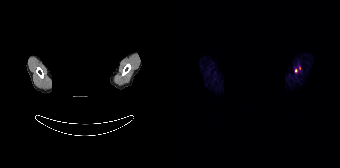
Any black rectangle over the head is a privacy mask, not anatomy. Two-panel axial: CT | PSMA PET, 68Ga tracer. Acquired on Siemens Biograph 64-4R TruePoint. Slice position z = -234 mm. Coordinates are pixels of the whole 340×168 image, on the PET (right) panel. Small PSMA-avid focus (2 to 4 PET voxels across) near (center x, center y): (295, 70).